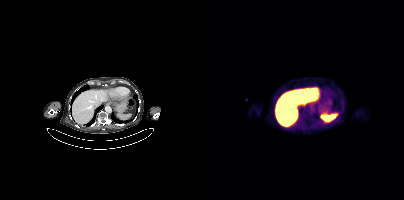
{"modality":"PSMA PET/CT","view":"axial","tracer":"[18F]PSMA-1007","image_size":[404,200],"boxes_on":"pet_panel","coord_format":"x0,y0,x1,y1","psma_avid_lesions":false}